Technique: Paired axial CT (left) and PSMA PET (right), 18F-PSMA tracer. slice 150 of 446.
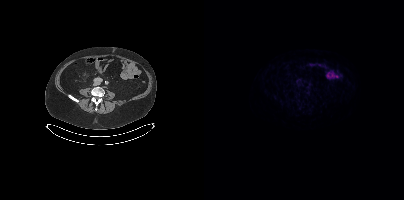
Findings: No PSMA-avid tumor lesions on this slice.